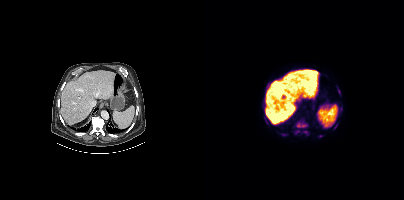
Coordinates are pixels of the whole 404×200 image, on the PET (right) panel. PSMA-avid tumor lesion bounding boxes (x0,y0,x1,y1): [296,119,308,128]; [337,86,340,93]; [303,131,308,134]; [295,130,299,133]; [281,133,286,135]; [334,124,337,129]. Small PSMA-avid focus (2 to 4 PET voxels across) near (center x, center y): (320, 136).